Paired axial CT (left) and PSMA PET (right), 18F tracer. PET matrix 200×200, 4.1 mm in-plane voxel size.
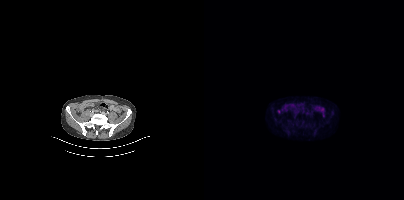
Coordinates are pixels of the whole 404×200 image, on the PET (right) panel. Small PSMA-avid focus (2 to 4 PET voxels across) near (center x, center y): (279, 111).